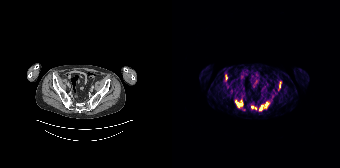
Technique: Paired axial CT (left) and PSMA PET (right), 68Ga tracer. slice position z = -1200 mm.
Findings: Coordinates are pixels of the whole 340×168 image, on the PET (right) panel. (showing 5 of 10 foci) PSMA-avid tumor lesion bounding boxes (x0,y0,x1,y1): [236,101,239,106] [266,102,267,106]. Small PSMA-avid foci (2 to 4 PET voxels across) near (center x, center y): (252, 107) (241, 104) (261, 106).